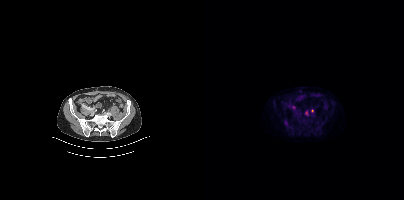
{"modality":"PSMA PET/CT","view":"axial","tracer":"18F","image_size":[404,200],"boxes_on":"pet_panel","coord_format":"x0,y0,x1,y1","partial":true,"lesion_bboxes":[],"small_foci_centers":[[312,110]]}